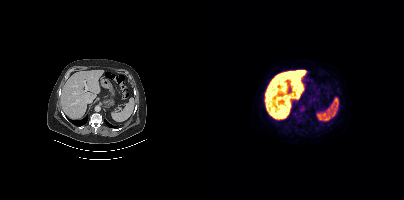
modality: PSMA PET/CT | tracer: 18F | view: axial | PET matrix: 200×200
Negative for PSMA-avid disease on this slice.